Paired axial CT (left) and PSMA PET (right), [68Ga]Ga-PSMA-11 tracer. Slice position z = -896 mm.
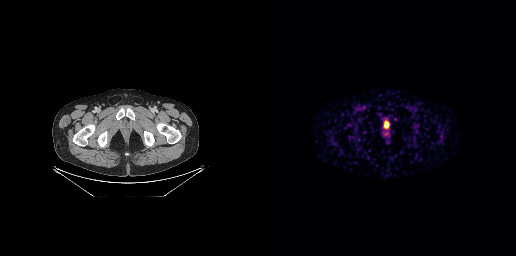
This slice has no annotated PSMA-avid lesion.